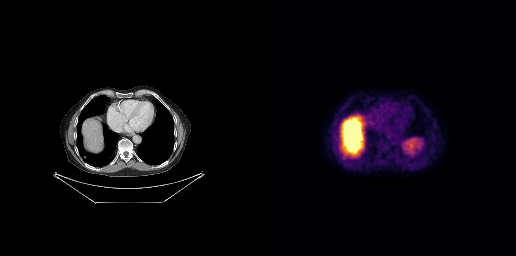
- Paired axial CT (left) and PSMA PET (right), 18F-PSMA tracer
Findings: No PSMA-avid tumor lesions on this slice.